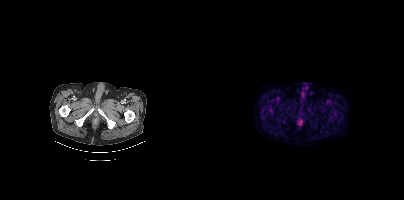
Two-panel axial: CT | PSMA PET, [18F]PSMA-1007 tracer. Slice position z = -478 mm. PET matrix 200×200, 4.1 mm in-plane voxel size. Negative for PSMA-avid disease on this slice.